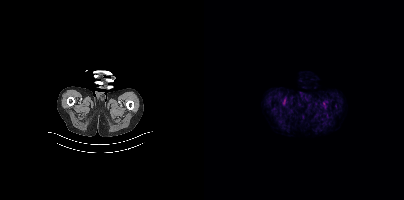
Findings: Negative for PSMA-avid disease on this slice.
- Left: CT. Right: PSMA PET, same axial level, 18F tracer
- slice 21 of 421
- PET matrix 200×200, 4.1 mm in-plane voxel size